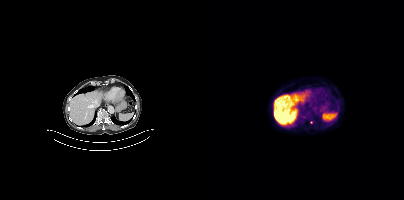
Findings: Only PSMA-avid lesion pieces thinner than 2 PET voxels on this slice (not listed).
- Paired axial CT (left) and PSMA PET (right), 18F-PSMA tracer
- slice position z = -601 mm
- PET matrix 200×200, 4.1 mm in-plane voxel size